Paired axial CT (left) and PSMA PET (right), [18F]PSMA-1007 tracer. Slice 5 of 401.
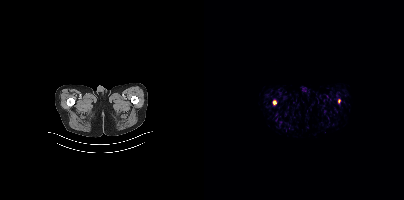
Coordinates are pixels of the whole 404×200 image, on the PET (right) panel. Small PSMA-avid foci (2 to 4 PET voxels across) near (center x, center y): (274, 102) / (339, 100).